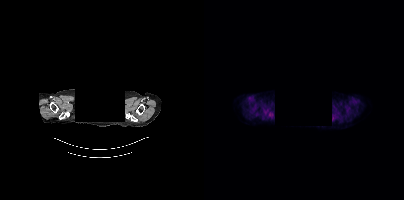
Facial anatomy redacted by setting a rectangular region of the head to black. Paired axial CT (left) and PSMA PET (right), [18F]PSMA-1007 tracer. Acquired on Siemens Biograph mCT Flow 20. PET matrix 200×200, 4.1 mm in-plane voxel size. Negative for PSMA-avid disease on this slice.